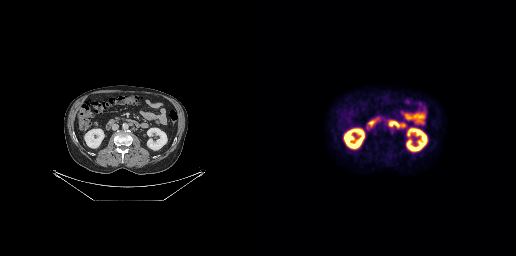
- Paired axial CT (left) and PSMA PET (right), 18F-PSMA tracer
- acquired on GE Discovery 690
- PET matrix 256×256, 2.7 mm in-plane voxel size
Findings: Coordinates are pixels of the whole 516×256 image, on the PET (right) panel. PSMA-avid tumor lesion bounding box (x1, y1, x2, y2): x1=388 y1=122 x2=395 y2=127.